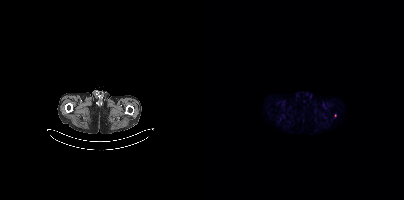
Coordinates are pixels of the whole 404×200 image, on the PET (right) panel. Small PSMA-avid focus (2 to 4 PET voxels across) near (center x, center y): (335, 115).
modality: PSMA PET/CT | tracer: [18F]PSMA-1007 | view: axial | PET matrix: 200×200